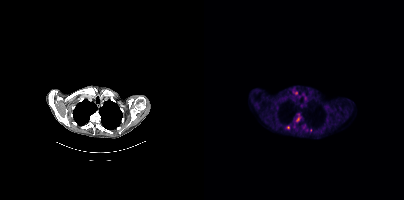
Coordinates are pixels of the whole 404×200 image, on the PET (right) panel. (showing 3 of 5 foci) PSMA-avid tumor lesion bounding box (x0,y0,x1,y1): [296,117,299,121]. Small PSMA-avid foci (2 to 4 PET voxels across) near (center x, center y): (288, 127) (310, 130).